- Left: CT. Right: PSMA PET, same axial level, [18F]PSMA-1007 tracer
- acquired on GE Discovery 690
- slice 8 of 299
- PET matrix 256×256, 2.7 mm in-plane voxel size
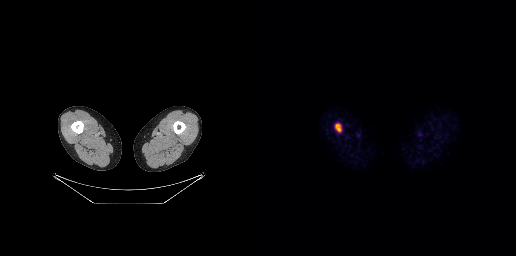
Findings: Coordinates are pixels of the whole 516×256 image, on the PET (right) panel. PSMA-avid tumor lesion bounding box (x0, y0)-(x1, y1): (334, 123)-(341, 132).